Paired axial CT (left) and PSMA PET (right), 18F-PSMA tracer. Slice position z = -196 mm.
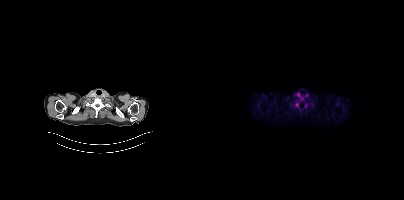
Negative for PSMA-avid disease on this slice.